redaction: head region blanked (face removed) | modality: PSMA PET/CT | tracer: [18F]PSMA-1007 | view: axial | PET matrix: 200×200
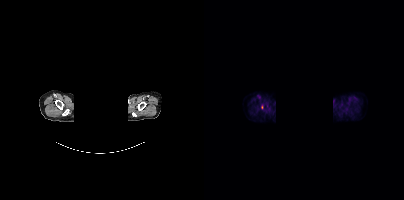
Only PSMA-avid lesion pieces thinner than 2 PET voxels on this slice (not listed).